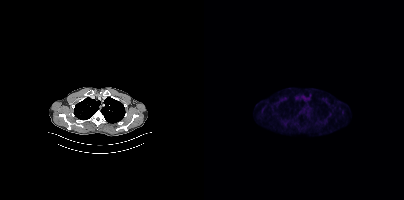
This slice has no annotated PSMA-avid lesion.